Technique: Two-panel axial: CT | PSMA PET, 18F-PSMA tracer. acquired on Siemens Biograph mCT Flow 20. PET matrix 200×200, 4.1 mm in-plane voxel size.
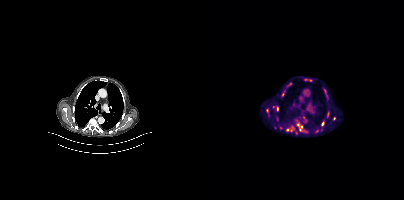
Findings: Coordinates are pixels of the whole 404×200 image, on the PET (right) panel. (showing 7 of 9 foci) PSMA-avid tumor lesion bounding boxes (x0, y0)-(x1, y1): (281, 82)-(292, 97) / (296, 120)-(302, 127) / (272, 106)-(278, 111) / (266, 108)-(269, 116). Small PSMA-avid foci (2 to 4 PET voxels across) near (center x, center y): (334, 118) / (277, 118) / (293, 126).